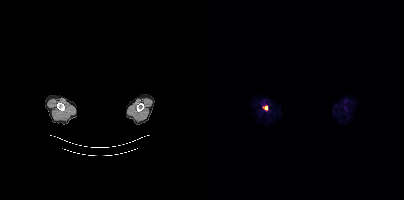
{"image_size":[404,200],"boxes_on":"pet_panel","coord_format":"x0,y0,x1,y1","lesion_bboxes":[[262,105,268,110]],"modality":"PSMA PET/CT","view":"axial","tracer":"18F-PSMA","redaction":"face masked with black rectangle"}